Paired axial CT (left) and PSMA PET (right), 18F tracer.
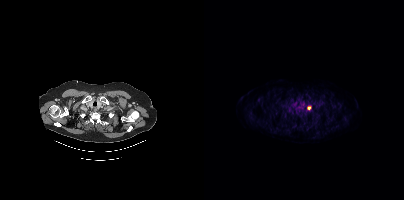
Coordinates are pixels of the whole 404×200 image, on the PET (right) panel. Small PSMA-avid focus (2 to 4 PET voxels across) near (center x, center y): (308, 107).